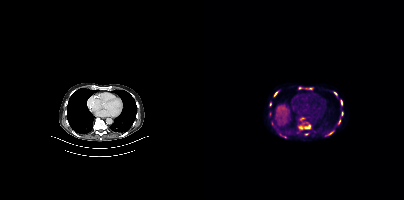
Left: CT. Right: PSMA PET, same axial level, 18F-PSMA tracer. Acquired on Siemens Biograph mCT Flow 20. Slice 304 of 466. PET matrix 200×200, 4.1 mm in-plane voxel size. Coordinates are pixels of the whole 404×200 image, on the PET (right) panel. (showing 9 of 12 foci) PSMA-avid tumor lesion bounding boxes (x0, y0)-(x1, y1): (298, 122)-(310, 129); (340, 99)-(342, 105); (273, 91)-(278, 96); (333, 91)-(337, 96); (341, 111)-(343, 116); (338, 118)-(340, 124); (328, 131)-(333, 135). Small PSMA-avid foci (2 to 4 PET voxels across) near (center x, center y): (306, 134); (270, 104).